Two-panel axial: CT | PSMA PET, 18F tracer. Acquired on Siemens Biograph mCT Flow 20. Slice 125 of 375.
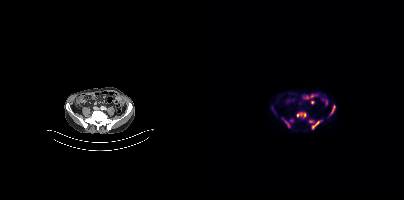
Coordinates are pixels of the whole 404×200 image, on the PET (right) panel. PSMA-avid tumor lesion bounding boxes (x0, y0)-(x1, y1): (309, 119)-(322, 129) / (296, 112)-(306, 118) / (329, 105)-(335, 116) / (285, 121)-(289, 127). Small PSMA-avid foci (2 to 4 PET voxels across) near (center x, center y): (283, 118) / (291, 120).